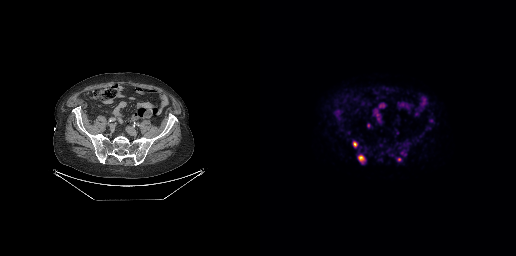
- Two-panel axial: CT | PSMA PET, 18F tracer
- acquired on GE Discovery 690
- slice 106 of 299
- PET matrix 256×256, 2.7 mm in-plane voxel size
Findings: Coordinates are pixels of the whole 516×256 image, on the PET (right) panel. PSMA-avid tumor lesion bounding boxes (x0, y0)-(x1, y1): (358, 155)-(364, 162); (353, 141)-(357, 147); (397, 157)-(401, 161); (336, 110)-(339, 115); (401, 152)-(406, 155). Small PSMA-avid focus (2 to 4 PET voxels across) near (center x, center y): (431, 120).